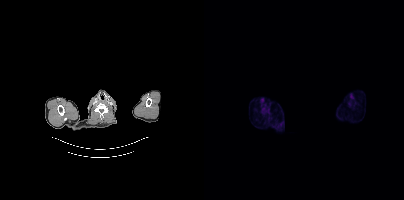
Two-panel axial: CT | PSMA PET, 18F-PSMA tracer. Slice 393 of 448. Part of this slice was blanked for de-identification. Coordinates are pixels of the whole 404×200 image, on the PET (right) panel. Small PSMA-avid focus (2 to 4 PET voxels across) near (center x, center y): (264, 109).